- Paired axial CT (left) and PSMA PET (right), 18F-PSMA tracer
- acquired on GE Discovery 690
- slice position z = -287 mm
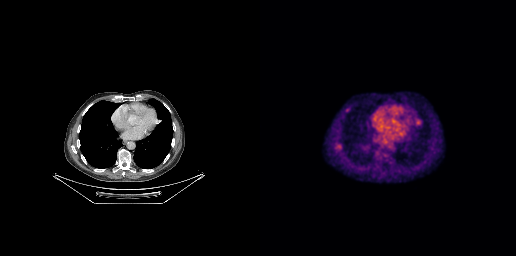
Findings: Coordinates are pixels of the whole 516×256 image, on the PET (right) panel. PSMA-avid tumor lesion bounding boxes (x0, y0)-(x1, y1): (337, 145)-(341, 149); (345, 108)-(349, 111).